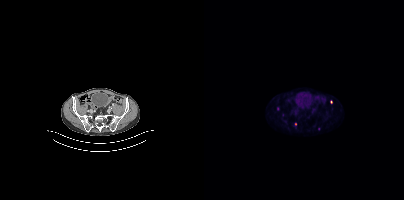
Coordinates are pixels of the whole 404×200 image, on the PET (right) panel. (showing 2 of 4 foci) Small PSMA-avid foci (2 to 4 PET voxels across) near (center x, center y): (295, 124) | (318, 128).